modality: PSMA PET/CT | tracer: 18F | view: axial
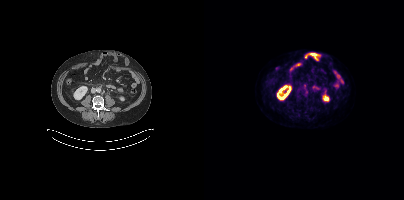
Coordinates are pixels of the whole 404×200 image, on the PET (right) panel. PSMA-avid tumor lesion bounding box (x1, y1, x2, y2): x1=304 y1=90 x2=308 y2=95.